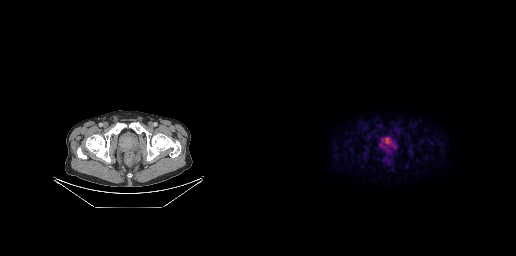
- Paired axial CT (left) and PSMA PET (right), 18F tracer
- slice position z = -693 mm
- PET matrix 256×256, 2.7 mm in-plane voxel size
Findings: Coordinates are pixels of the whole 516×256 image, on the PET (right) panel. PSMA-avid tumor lesion bounding box (x0, y0)-(x1, y1): (379, 136)-(396, 149).